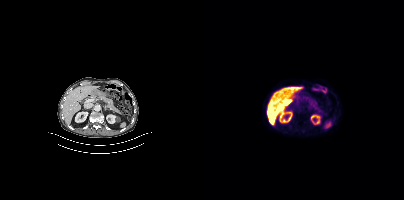
Paired axial CT (left) and PSMA PET (right), [18F]PSMA-1007 tracer. Acquired on Siemens Biograph mCT Flow 20. PET matrix 200×200, 4.1 mm in-plane voxel size. This slice has no annotated PSMA-avid lesion.